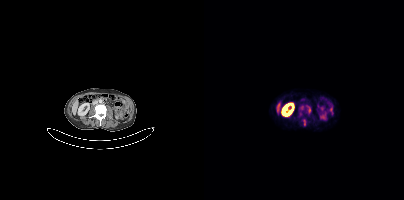
{"modality":"PSMA PET/CT","view":"axial","tracer":"[68Ga]Ga-PSMA-11","image_size":[404,200],"boxes_on":"pet_panel","coord_format":"x0,y0,x1,y1","lesion_bboxes":[[303,120,306,125]],"small_foci_centers":[[309,112]]}